Left: CT. Right: PSMA PET, same axial level, 18F tracer. Slice 203 of 435. PET matrix 200×200, 4.1 mm in-plane voxel size.
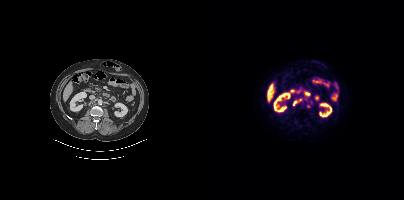
Coordinates are pixels of the whole 404×200 image, on the PET (right) panel. PSMA-avid tumor lesion bounding boxes (partial; 1 more focus not listed):
| # | x0 | y0 | x1 | y1 |
|---|---|---|---|---|
| 1 | 297 | 98 | 302 | 102 |
Small PSMA-avid foci (2 to 4 PET voxels across) near (center x, center y): (308, 106); (294, 104).